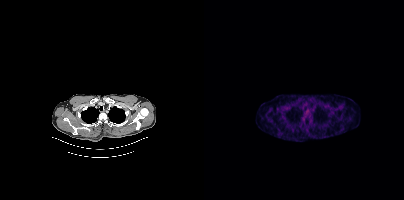
Negative for PSMA-avid disease on this slice.